- Left: CT. Right: PSMA PET, same axial level, [18F]PSMA-1007 tracer
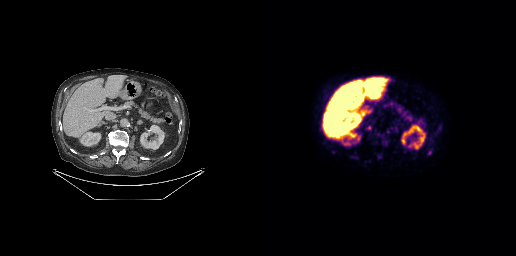
Findings: Coordinates are pixels of the whole 516×256 image, on the PET (right) panel. PSMA-avid tumor lesion bounding boxes (x1, y1, x2, y2): x1=366 y1=126 x2=371 y2=129; x1=428 y1=150 x2=431 y2=154.